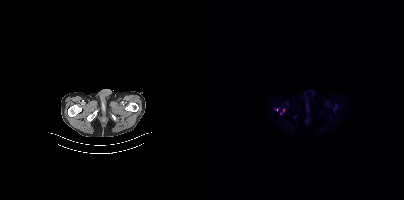
Only PSMA-avid lesion pieces thinner than 2 PET voxels on this slice (not listed).